Two-panel axial: CT | PSMA PET, [18F]PSMA-1007 tracer. PET matrix 200×200, 4.1 mm in-plane voxel size.
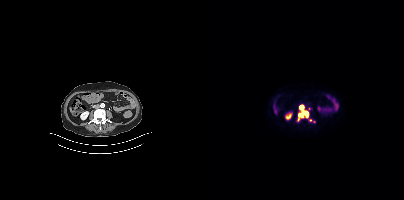
Coordinates are pixels of the whole 404×200 image, on the PET (right) panel. (showing 1 of 2 foci) PSMA-avid tumor lesion bounding box (x0, y0)-(x1, y1): (298, 106)-(308, 119).